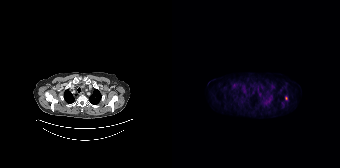
Paired axial CT (left) and PSMA PET (right), [18F]PSMA-1007 tracer. Slice position z = -778 mm. Coordinates are pixels of the whole 340×168 image, on the PET (right) panel. Small PSMA-avid focus (2 to 4 PET voxels across) near (center x, center y): (286, 98).